Technique: Paired axial CT (left) and PSMA PET (right), 18F tracer. acquired on Siemens Biograph 64-4R TruePoint. PET matrix 168×168, 4.1 mm in-plane voxel size.
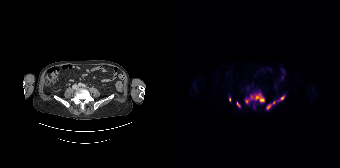
Findings: Coordinates are pixels of the whole 340×168 image, on the PET (right) panel. PSMA-avid tumor lesion bounding boxes (x0,y0,x1,y1): [250,93,264,102]; [266,104,271,109]; [245,99,249,103]; [237,102,240,107]; [280,96,284,99]. Small PSMA-avid foci (2 to 4 PET voxels across) near (center x, center y): (229, 99); (273, 102).